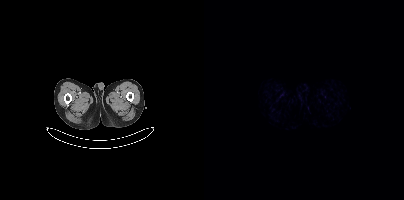
modality: PSMA PET/CT | tracer: [68Ga]Ga-PSMA-11 | view: axial | PET matrix: 200×200
Negative for PSMA-avid disease on this slice.